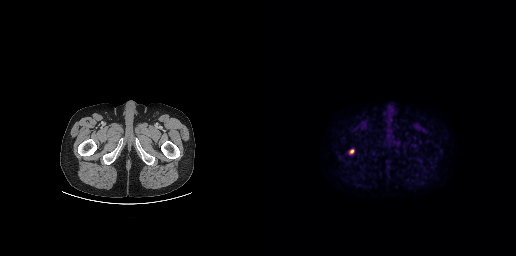
{"modality":"PSMA PET/CT","view":"axial","tracer":"[18F]PSMA-1007","image_size":[516,256],"boxes_on":"pet_panel","coord_format":"x0,y0,x1,y1","lesion_bboxes":[[349,149,354,154]]}